Left: CT. Right: PSMA PET, same axial level, 18F-PSMA tracer. Acquired on Siemens Biograph mCT Flow 20. Slice position z = -749 mm.
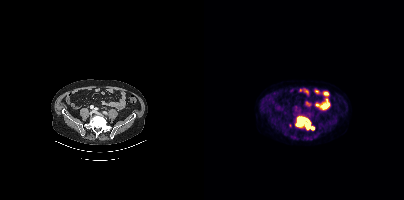
Coordinates are pixels of the whole 404×200 image, on the PET (right) panel. PSMA-avid tumor lesion bounding boxes:
| # | x0 | y0 | x1 | y1 |
|---|---|---|---|---|
| 1 | 295 | 116 | 314 | 130 |